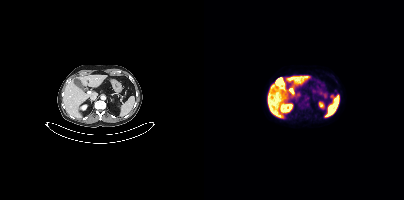
Two-panel axial: CT | PSMA PET, 18F-PSMA tracer. Acquired on Siemens Biograph mCT Flow 20. Slice 234 of 429. PET matrix 200×200, 4.1 mm in-plane voxel size. Coordinates are pixels of the whole 404×200 image, on the PET (right) panel. Small PSMA-avid focus (2 to 4 PET voxels across) near (center x, center y): (331, 95).